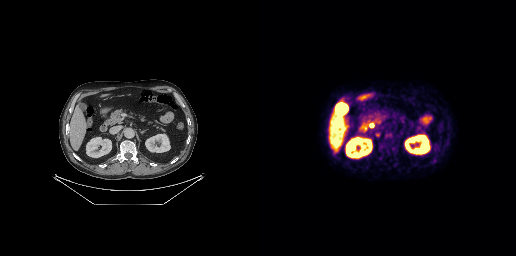
{"modality":"PSMA PET/CT","view":"axial","tracer":"18F-PSMA","image_size":[516,256],"boxes_on":"pet_panel","coord_format":"x0,y0,x1,y1","psma_avid_lesions":false}